Left: CT. Right: PSMA PET, same axial level, 18F tracer. Acquired on Siemens Biograph mCT Flow 20.
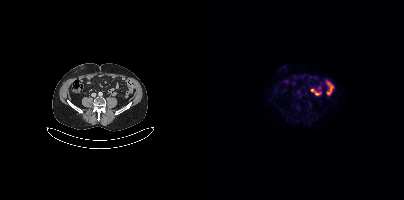
Coordinates are pixels of the whole 404×200 image, on the PET (right) panel. Small PSMA-avid focus (2 to 4 PET voxels across) near (center x, center y): (298, 92).